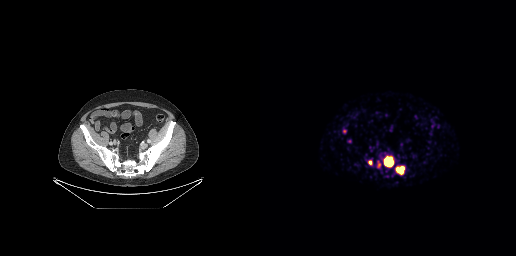
Findings: Coordinates are pixels of the whole 516×256 image, on the PET (right) panel. PSMA-avid tumor lesion bounding boxes (x0,y0,x1,y1): [384,156,393,166], [396,166,404,174]. Small PSMA-avid focus (2 to 4 PET voxels across) near (center x, center y): (370, 162).
Technique: Paired axial CT (left) and PSMA PET (right), 68Ga-PSMA tracer. acquired on GE Discovery 690.